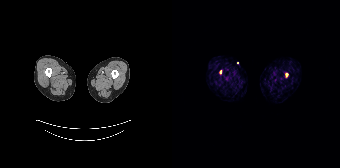
{"modality":"PSMA PET/CT","view":"axial","tracer":"[68Ga]Ga-PSMA-11","image_size":[340,168],"boxes_on":"pet_panel","coord_format":"x0,y0,x1,y1","lesion_bboxes":[],"small_foci_centers":[[286,74],[220,71]]}